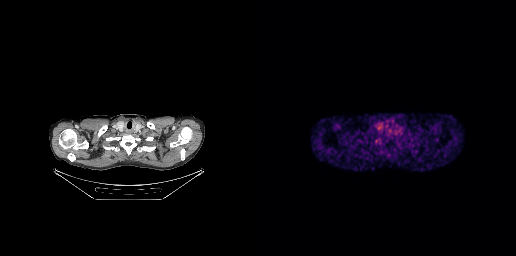
Negative for PSMA-avid disease on this slice.